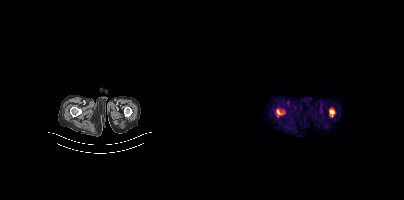
Coordinates are pixels of the whole 404×200 image, on the PET (right) panel. PSMA-avid tumor lesion bounding box (x1, y1, x2, y2): x1=276 y1=109 x2=283 y2=117.